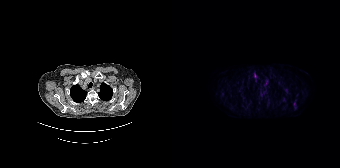
{"modality":"PSMA PET/CT","view":"axial","tracer":"[18F]PSMA-1007","image_size":[340,168],"boxes_on":"pet_panel","coord_format":"x0,y0,x1,y1","partial":true,"lesion_bboxes":[],"small_foci_centers":[[294,103]]}